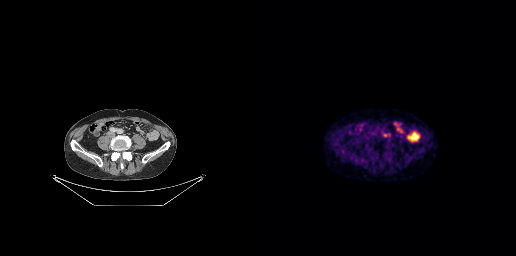
Coordinates are pixels of the whole 516×256 image, on the PET (right) panel. PSMA-avid tumor lesion bounding box (x1, y1, x2, y2): x1=383 y1=134 x2=390 y2=136.